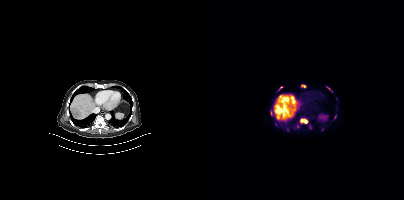
Findings: Coordinates are pixels of the whole 404×200 image, on the PET (right) panel. (showing 4 of 5 foci) PSMA-avid tumor lesion bounding boxes (x0,y0,x1,y1): [301,119,307,123], [301,85,305,87]. Small PSMA-avid foci (2 to 4 PET voxels across) near (center x, center y): (328, 88), (271, 112).
- Paired axial CT (left) and PSMA PET (right), 18F tracer
- acquired on Siemens Biograph mCT Flow 20